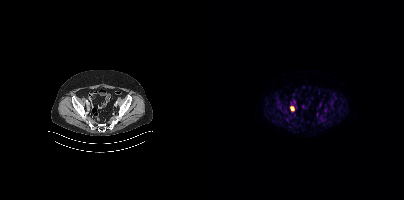
Coordinates are pixels of the whole 404×200 image, on the PET (right) panel. PSMA-avid tumor lesion bounding box (x0,y0,x1,y1): [290,106,294,111].